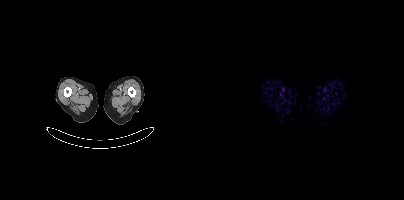
{"modality":"PSMA PET/CT","view":"axial","tracer":"[18F]PSMA-1007","image_size":[404,200],"boxes_on":"pet_panel","coord_format":"x0,y0,x1,y1","psma_avid_lesions":false}